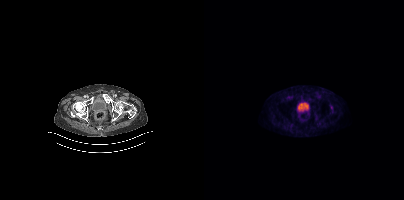
Two-panel axial: CT | PSMA PET, 18F-PSMA tracer. Acquired on Siemens Biograph mCT Flow 20. This slice has no annotated PSMA-avid lesion.